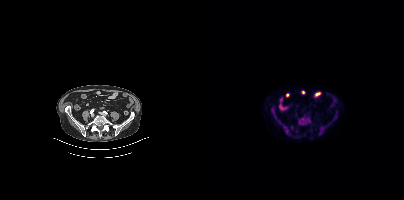
Coordinates are pixels of the whole 404×200 image, on the PET (right) panel. PSMA-avid tumor lesion bounding boxes (x0,y0,x1,y1): [299,116,309,124], [277,120,285,129].